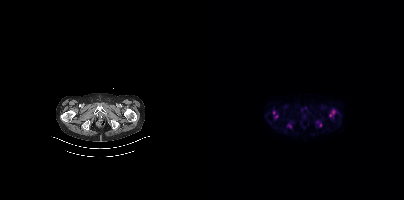
{"modality":"PSMA PET/CT","view":"axial","tracer":"[18F]PSMA-1007","image_size":[404,200],"boxes_on":"pet_panel","coord_format":"x0,y0,x1,y1","partial":true,"lesion_bboxes":[[330,110,335,118],[316,121,321,126],[287,123,291,127]],"small_foci_centers":[[274,112],[276,116]]}